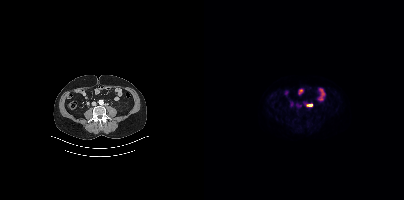
Coordinates are pixels of the whole 404×200 image, on the PET (right) panel. PSMA-avid tumor lesion bounding box (x0, y0)-(x1, y1): (306, 104)-(312, 106). Small PSMA-avid focus (2 to 4 PET voxels across) near (center x, center y): (300, 105).